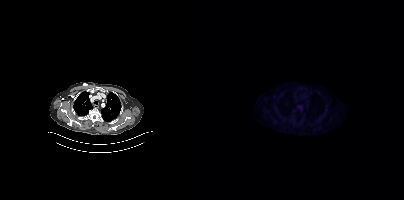
This slice has no annotated PSMA-avid lesion.